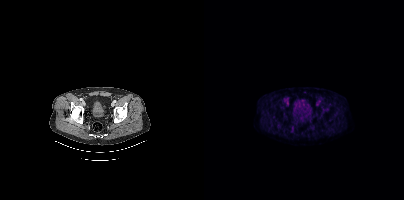
- Two-panel axial: CT | PSMA PET, 18F tracer
Findings: No tumor lesions annotated on this slice.